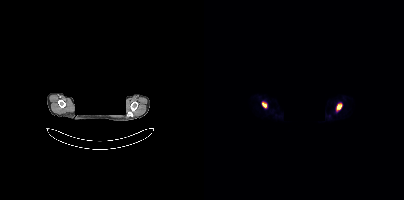
{"modality":"PSMA PET/CT","view":"axial","tracer":"68Ga","image_size":[404,200],"boxes_on":"pet_panel","coord_format":"x0,y0,x1,y1","lesion_bboxes":[[337,103,341,110],[262,103,266,107]],"de-identification":"head region blanked (face removed)"}